modality: PSMA PET/CT | tracer: [18F]PSMA-1007 | view: axial
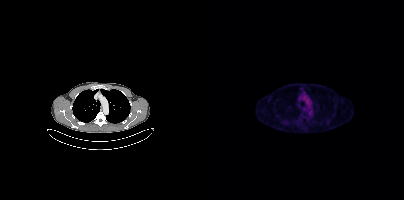
Negative for PSMA-avid disease on this slice.